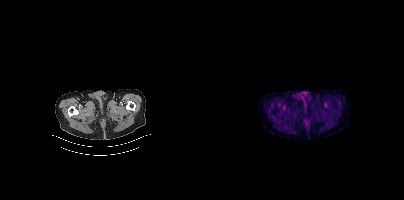
Findings: No PSMA-avid tumor lesions on this slice.
Technique: Left: CT. Right: PSMA PET, same axial level, [18F]PSMA-1007 tracer. slice position z = -1484 mm. PET matrix 200×200, 4.1 mm in-plane voxel size.